- Left: CT. Right: PSMA PET, same axial level, 18F-PSMA tracer
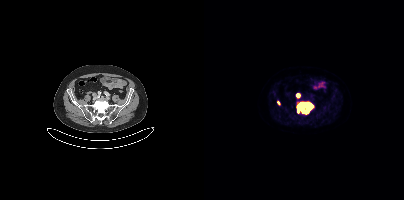
Findings: Coordinates are pixels of the whole 404×200 image, on the PET (right) panel. PSMA-avid tumor lesion bounding box (x0,y0,x1,y1): [297,102,313,113]. Small PSMA-avid foci (2 to 4 PET voxels across) near (center x, center y): (297, 95); (278, 102).